Two-panel axial: CT | PSMA PET, 68Ga tracer. Acquired on Siemens Biograph mCT Flow 20. Slice position z = -1526 mm. PET matrix 200×200, 4.1 mm in-plane voxel size.
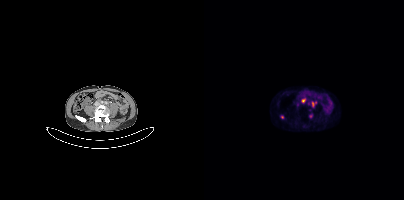
Coordinates are pixels of the whole 404×200 image, on the PET (right) panel. PSMA-avid tumor lesion bounding box (x0,y0,x1,y1): [312,102,316,106]. Small PSMA-avid foci (2 to 4 PET voxels across) near (center x, center y): (303, 100); (282, 116).